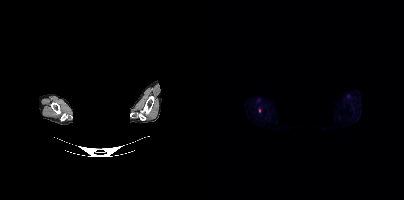
{"modality":"PSMA PET/CT","view":"axial","tracer":"[18F]PSMA-1007","image_size":[404,200],"boxes_on":"pet_panel","coord_format":"x0,y0,x1,y1","deidentification":"head region blanked (face removed)","lesion_bboxes":[[258,107,261,112]]}